modality: PSMA PET/CT | tracer: 18F-PSMA | view: axial
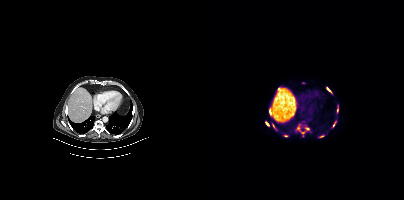
Coordinates are pixels of the whole 404×200 image, on the PET (right) panel. (showing 8 of 11 foci) PSMA-avid tumor lesion bounding boxes (x1, y1, x2, y2): x1=327 y1=87 x2=331 y2=92 | x1=265 y1=122 x2=269 y2=125 | x1=333 y1=122 x2=335 y2=126. Small PSMA-avid foci (2 to 4 PET voxels across) near (center x, center y): (307, 128) | (321, 136) | (286, 135) | (278, 88) | (298, 127).